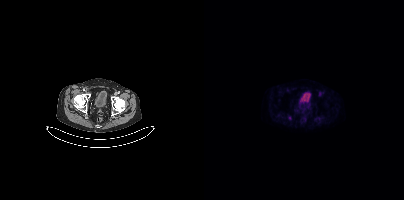
This slice has no annotated PSMA-avid lesion.